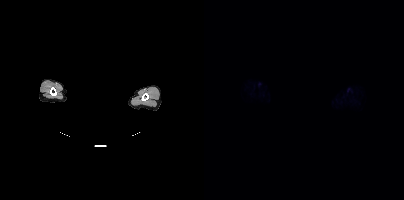
This slice has no annotated PSMA-avid lesion. Left: CT. Right: PSMA PET, same axial level, 18F-PSMA tracer. Slice position z = 446 mm. Face de-identified by blanking a block of the head.